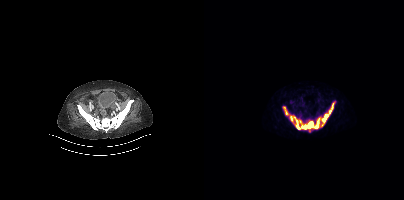
Technique: Two-panel axial: CT | PSMA PET, [68Ga]Ga-PSMA-11 tracer. slice 98 of 397. PET matrix 200×200, 4.1 mm in-plane voxel size.
Findings: Coordinates are pixels of the whole 404×200 image, on the PET (right) panel. (showing 5 of 6 foci) PSMA-avid tumor lesion bounding boxes (x0, y0)-(x1, y1): (285, 111)-(290, 117) / (296, 124)-(302, 129) / (327, 110)-(331, 115) / (312, 125)-(316, 128) / (331, 102)-(334, 108).